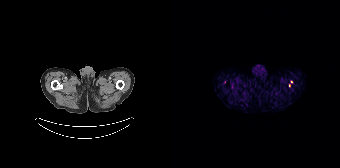
{"image_size":[340,168],"boxes_on":"pet_panel","coord_format":"x0,y0,x1,y1","partial":true,"lesion_bboxes":[],"modality":"PSMA PET/CT","view":"axial","tracer":"[68Ga]Ga-PSMA-11"}